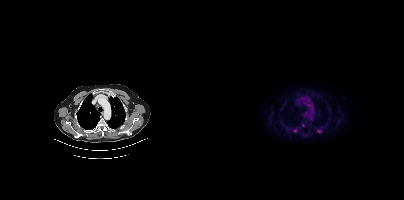
Coordinates are pixels of the whole 404×200 image, on the PET (right) panel. Small PSMA-avid focus (2 to 4 PET voxels across) near (center x, center y): (319, 131).